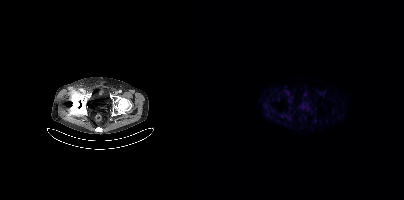
Negative for PSMA-avid disease on this slice. Two-panel axial: CT | PSMA PET, [18F]PSMA-1007 tracer. Acquired on Siemens Biograph mCT Flow 20. PET matrix 200×200, 4.1 mm in-plane voxel size.